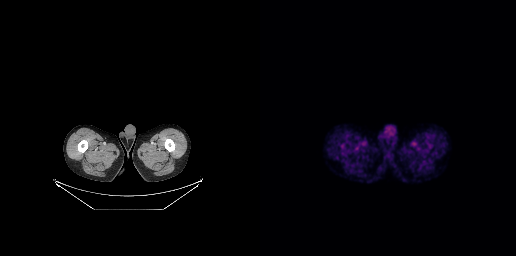
Negative for PSMA-avid disease on this slice.